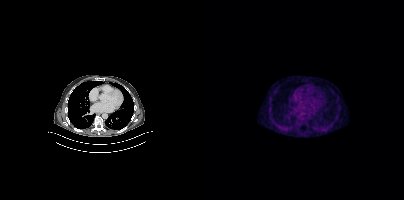
{"modality":"PSMA PET/CT","view":"axial","tracer":"[18F]PSMA-1007","image_size":[404,200],"boxes_on":"pet_panel","coord_format":"x0,y0,x1,y1","psma_avid_lesions":false}